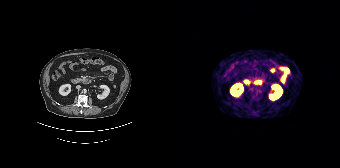
{"modality":"PSMA PET/CT","view":"axial","tracer":"68Ga","image_size":[340,168],"boxes_on":"pet_panel","coord_format":"x0,y0,x1,y1","psma_avid_lesions":false}